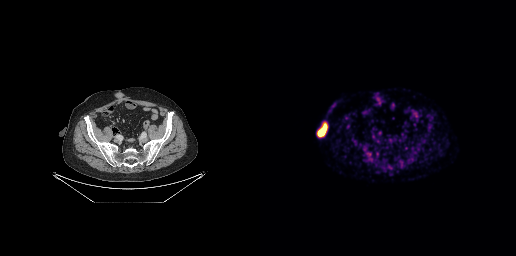
This slice has no annotated PSMA-avid lesion.
modality: PSMA PET/CT | tracer: 18F-PSMA | view: axial | PET matrix: 256×256